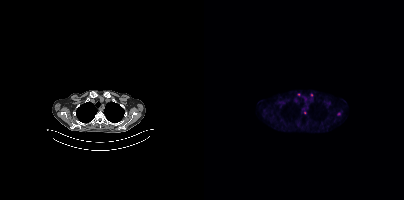
{"modality":"PSMA PET/CT","view":"axial","tracer":"18F","image_size":[404,200],"boxes_on":"pet_panel","coord_format":"x0,y0,x1,y1","lesion_bboxes":[],"small_foci_centers":[[311,95],[339,113],[304,112],[298,94]]}